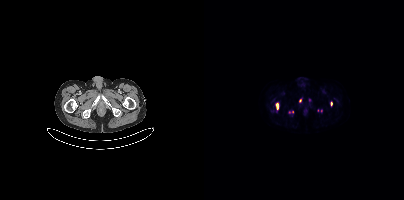
{"modality":"PSMA PET/CT","view":"axial","tracer":"[18F]PSMA-1007","image_size":[404,200],"boxes_on":"pet_panel","coord_format":"x0,y0,x1,y1","partial":true,"lesion_bboxes":[[276,103,278,109],[330,101,332,105]],"small_foci_centers":[[289,112],[292,111]]}